Technique: Left: CT. Right: PSMA PET, same axial level, [18F]PSMA-1007 tracer. acquired on GE Discovery 690. slice 200 of 227. PET matrix 256×256, 2.7 mm in-plane voxel size.
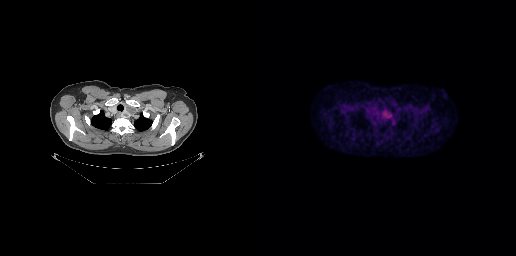
Findings: This slice has no annotated PSMA-avid lesion.